modality: PSMA PET/CT | tracer: 18F | view: axial | PET matrix: 168×168
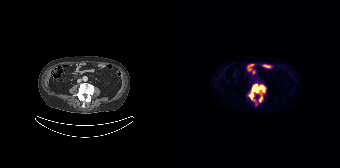
Coordinates are pixels of the whole 340×168 image, on the PET (right) panel. (showing 1 of 2 foci) PSMA-avid tumor lesion bounding box (x1, y1, x2, y2): x1=248 y1=84 x2=265 y2=102.